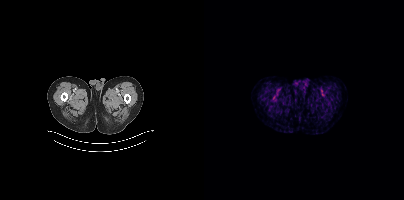
Findings: Negative for PSMA-avid disease on this slice.
- Left: CT. Right: PSMA PET, same axial level, 18F tracer
- slice position z = -1606 mm
- PET matrix 200×200, 4.1 mm in-plane voxel size